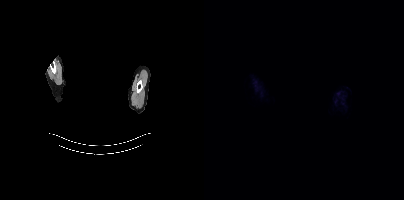
Technique: Paired axial CT (left) and PSMA PET (right), 18F tracer. slice position z = -917 mm. PET matrix 200×200, 4.1 mm in-plane voxel size.
Note: Facial anatomy redacted by setting a rectangular region of the head to black.
Findings: Negative for PSMA-avid disease on this slice.